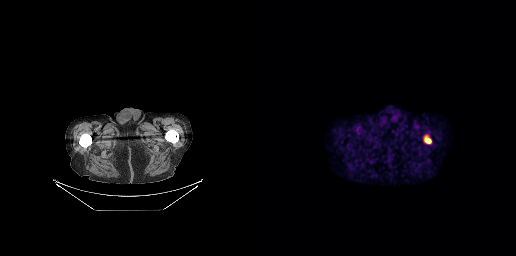
{"modality":"PSMA PET/CT","view":"axial","tracer":"[18F]PSMA-1007","image_size":[516,256],"boxes_on":"pet_panel","coord_format":"x0,y0,x1,y1","lesion_bboxes":[[424,137,431,143]]}